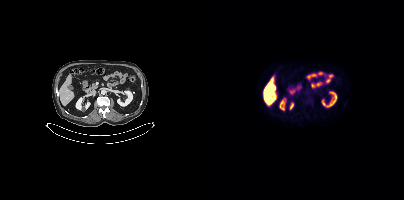
No tumor lesions annotated on this slice.